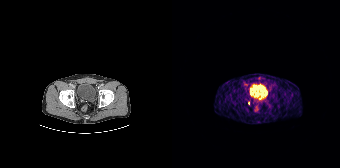
Coordinates are pixels of the whole 340×168 image, on the PET (right) panel. Small PSMA-avid focus (2 to 4 PET voxels across) near (center x, center y): (248, 103).